Paired axial CT (left) and PSMA PET (right), [68Ga]Ga-PSMA-11 tracer. Slice 66 of 195.
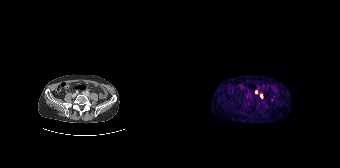
Coordinates are pixels of the whole 340×168 image, on the PET (right) panel. Small PSMA-avid foci (2 to 4 PET voxels across) near (center x, center y): (261, 96); (256, 92).